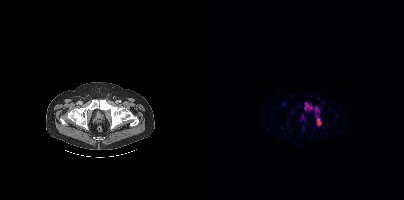
{"modality":"PSMA PET/CT","view":"axial","tracer":"18F-PSMA","image_size":[404,200],"boxes_on":"pet_panel","coord_format":"x0,y0,x1,y1","lesion_bboxes":[[317,118,321,125],[305,103,312,109]],"small_foci_centers":[[302,116],[316,108]]}